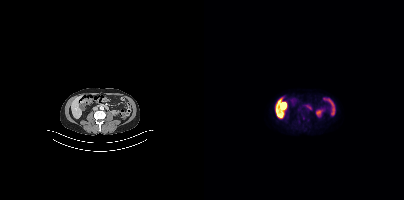
{"image_size":[404,200],"boxes_on":"pet_panel","coord_format":"x0,y0,x1,y1","psma_avid_lesions":false,"modality":"PSMA PET/CT","view":"axial","tracer":"18F"}